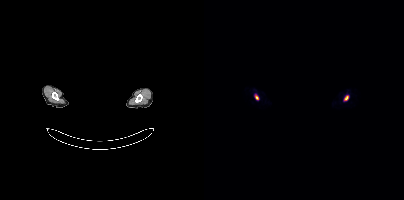
A rectangle over the head was blacked out to remove identifiable facial features. Left: CT. Right: PSMA PET, same axial level, 68Ga tracer. Acquired on Siemens Biograph mCT Flow 20. Coordinates are pixels of the whole 404×200 image, on the PET (right) panel. PSMA-avid tumor lesion bounding box (x0,y0,x1,y1): [345,96,348,100]. Small PSMA-avid focus (2 to 4 PET voxels across) near (center x, center y): (256, 97).